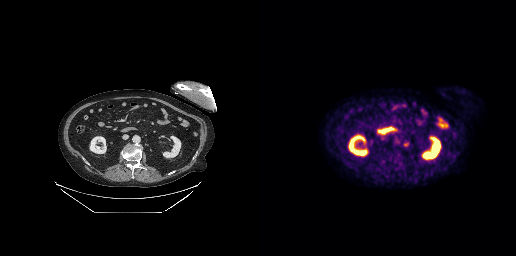
{"modality":"PSMA PET/CT","view":"axial","tracer":"18F-PSMA","image_size":[516,256],"boxes_on":"pet_panel","coord_format":"x0,y0,x1,y1","lesion_bboxes":[],"small_foci_centers":[[405,144]]}